- Left: CT. Right: PSMA PET, same axial level, 68Ga tracer
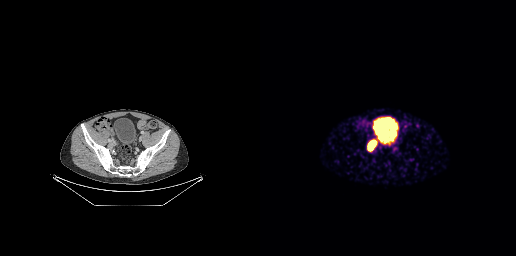
Findings: Coordinates are pixels of the whole 516×256 image, on the PET (right) panel. PSMA-avid tumor lesion bounding box (x0, y0)-(x1, y1): (368, 140)-(375, 150).